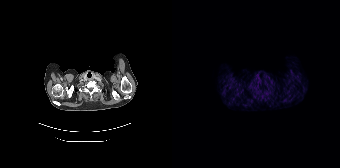
No PSMA-avid tumor lesions on this slice.